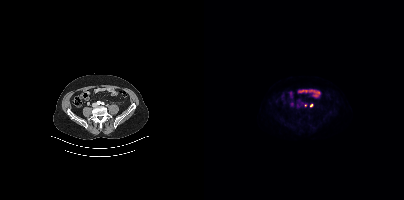
- Two-panel axial: CT | PSMA PET, [18F]PSMA-1007 tracer
- PET matrix 200×200, 4.1 mm in-plane voxel size
Findings: Coordinates are pixels of the whole 404×200 image, on the PET (right) panel. Small PSMA-avid foci (2 to 4 PET voxels across) near (center x, center y): (311, 105) | (305, 105).